Left: CT. Right: PSMA PET, same axial level, 18F-PSMA tracer. Slice 134 of 448.
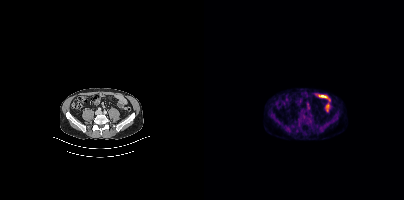
Coordinates are pixels of the whole 404×200 image, on the PET (right) panel. PSMA-avid tumor lesion bounding box (x1, y1, x2, y2): x1=304 y1=118 x2=309 y2=122.